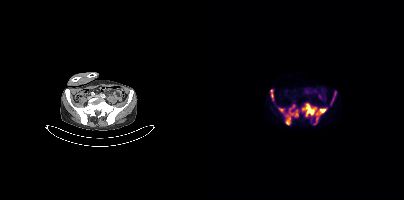
Findings: Coordinates are pixels of the whole 404×200 image, on the PET (right) panel. PSMA-avid tumor lesion bounding boxes (x0, y0)-(x1, y1): (302, 103)-(327, 124); (278, 105)-(298, 124); (330, 91)-(336, 105); (270, 90)-(274, 101).
- Paired axial CT (left) and PSMA PET (right), 18F-PSMA tracer
- slice 125 of 409